Paired axial CT (left) and PSMA PET (right), 68Ga tracer. Acquired on Siemens Biograph mCT Flow 20. PET matrix 200×200, 4.1 mm in-plane voxel size.
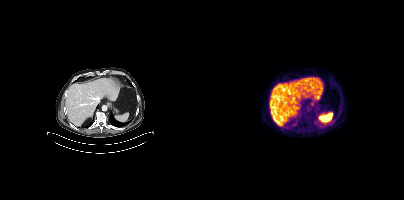
This slice has no annotated PSMA-avid lesion.